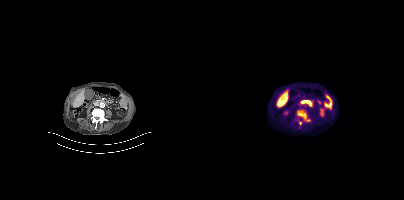
{"modality":"PSMA PET/CT","view":"axial","tracer":"18F-PSMA","image_size":[404,200],"boxes_on":"pet_panel","coord_format":"x0,y0,x1,y1","lesion_bboxes":[[296,113,308,125]],"small_foci_centers":[[299,127]]}